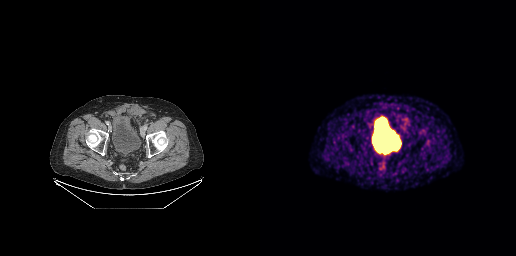
No tumor lesions annotated on this slice.